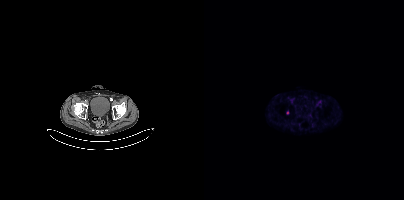
Paired axial CT (left) and PSMA PET (right), 18F tracer. Acquired on Siemens Biograph mCT Flow 20. PET matrix 200×200, 4.1 mm in-plane voxel size. Coordinates are pixels of the whole 404×200 image, on the PET (right) panel. Small PSMA-avid focus (2 to 4 PET voxels across) near (center x, center y): (287, 112).